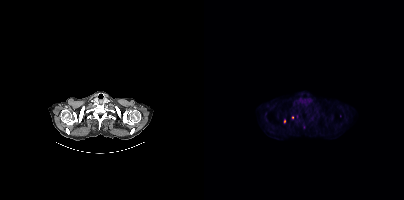
Findings: Only PSMA-avid lesion pieces thinner than 2 PET voxels on this slice (not listed).
- Paired axial CT (left) and PSMA PET (right), 18F tracer
- acquired on Siemens Biograph mCT Flow 20